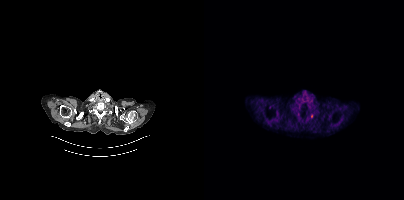
Left: CT. Right: PSMA PET, same axial level, 68Ga-PSMA tracer. Acquired on Siemens Biograph mCT Flow 20. Slice position z = -484 mm. Coordinates are pixels of the whole 404×200 image, on the PET (right) panel. Small PSMA-avid focus (2 to 4 PET voxels across) near (center x, center y): (311, 116).